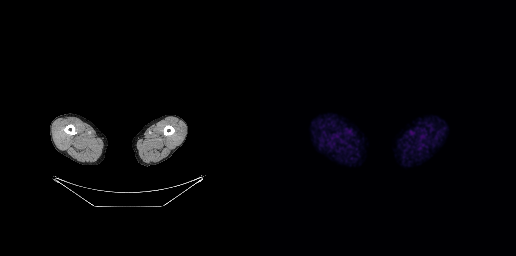
modality: PSMA PET/CT | tracer: 18F-PSMA | view: axial
Negative for PSMA-avid disease on this slice.